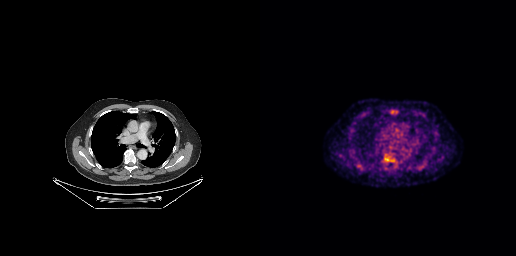
Negative for PSMA-avid disease on this slice.